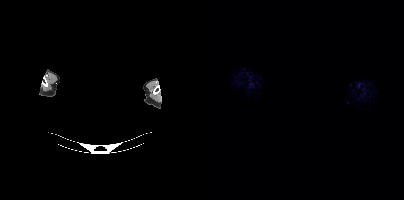
- Two-panel axial: CT | PSMA PET, [18F]PSMA-1007 tracer
- acquired on Siemens Biograph mCT Flow 20
- an anonymization step blacked out a rectangle over the head in this scan
Findings: Negative for PSMA-avid disease on this slice.